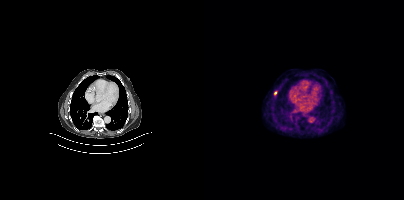
{"image_size":[404,200],"boxes_on":"pet_panel","coord_format":"x0,y0,x1,y1","lesion_bboxes":[[274,91,277,95]],"modality":"PSMA PET/CT","view":"axial","tracer":"18F"}